Technique: Paired axial CT (left) and PSMA PET (right), [18F]PSMA-1007 tracer. slice 320 of 413.
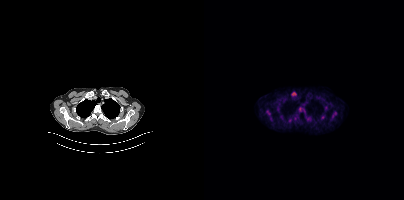
Findings: Coordinates are pixels of the whole 404×200 image, on the PET (right) panel. (showing 5 of 6 foci) PSMA-avid tumor lesion bounding boxes (x0, y0)-(x1, y1): (332, 111)-(336, 118) | (266, 110)-(270, 115) | (321, 115)-(324, 119). Small PSMA-avid foci (2 to 4 PET voxels across) near (center x, center y): (326, 107) | (270, 118).